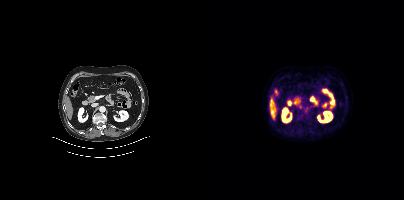
No PSMA-avid tumor lesions on this slice. Two-panel axial: CT | PSMA PET, [18F]PSMA-1007 tracer. Slice 227 of 454. PET matrix 200×200, 4.1 mm in-plane voxel size.